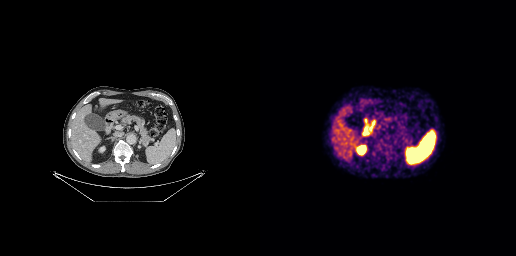
This slice has no annotated PSMA-avid lesion.